Technique: Left: CT. Right: PSMA PET, same axial level, 18F tracer. slice position z = -743 mm.
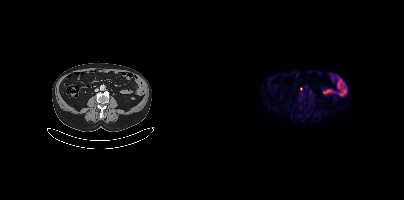
Findings: No PSMA-avid tumor lesions on this slice.